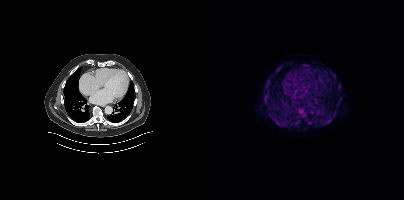
{"modality":"PSMA PET/CT","view":"axial","tracer":"18F","image_size":[404,200],"boxes_on":"pet_panel","coord_format":"x0,y0,x1,y1","lesion_bboxes":[[298,107,306,117],[326,113,336,123],[265,79,271,86],[275,120,281,125],[268,113,273,118],[264,96,268,101],[307,121,312,124],[338,84,341,88],[338,97,342,102],[276,67,280,71],[304,64,308,66]],"small_foci_centers":[[274,75]]}